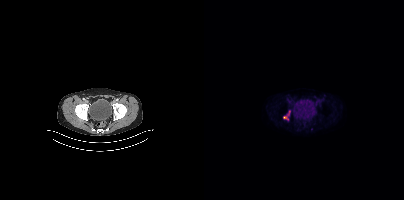
Coordinates are pixels of the whole 404×200 image, on the PET (right) panel. (showing 1 of 2 foci) Small PSMA-avid focus (2 to 4 PET voxels across) near (center x, center y): (284, 117).